modality: PSMA PET/CT | tracer: [18F]PSMA-1007 | view: axial | PET matrix: 200×200
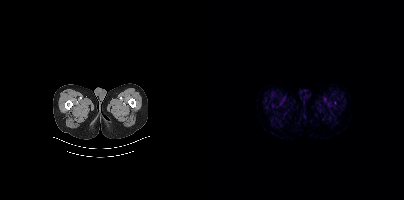
No tumor lesions annotated on this slice.